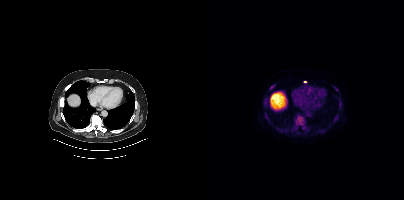
Coordinates are pixels of the whole 404×200 image, on the PET (right) panel. PSMA-avid tumor lesion bounding boxes (x0, y0)-(x1, y1): (294, 116)-(308, 130) / (322, 128)-(327, 133) / (333, 86)-(338, 91) / (292, 128)-(296, 131) / (338, 103)-(342, 106) / (270, 85)-(274, 89). Small PSMA-avid foci (2 to 4 PET voxels across) near (center x, center y): (335, 119) / (265, 101) / (285, 131) / (305, 81) / (289, 128) / (265, 104) / (276, 129).